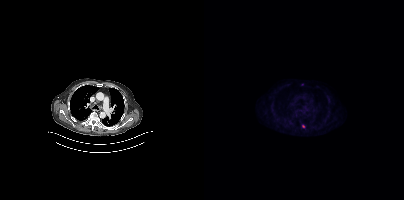
Two-panel axial: CT | PSMA PET, 18F tracer. Acquired on Siemens Biograph mCT Flow 20. Slice 268 of 383. PET matrix 200×200, 4.1 mm in-plane voxel size. Coordinates are pixels of the whole 404×200 image, on the PET (right) panel. (showing 1 of 2 foci) Small PSMA-avid focus (2 to 4 PET voxels across) near (center x, center y): (303, 126).